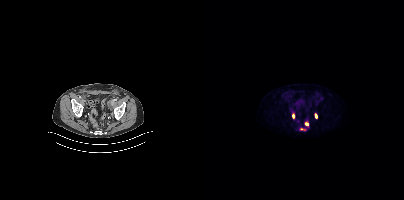
Findings: Coordinates are pixels of the whole 404×200 image, on the PET (right) panel. PSMA-avid tumor lesion bounding boxes (x1, y1, x2, y2): x1=305 y1=122 x2=308 y2=126 | x1=292 y1=113 x2=294 y2=118 | x1=315 y1=114 x2=317 y2=118 | x1=300 y1=128 x2=305 y2=130.
Technique: Left: CT. Right: PSMA PET, same axial level, 18F-PSMA tracer.